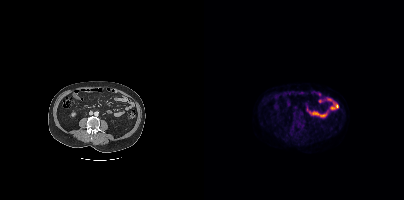
{"modality":"PSMA PET/CT","view":"axial","tracer":"[18F]PSMA-1007","image_size":[404,200],"boxes_on":"pet_panel","coord_format":"x0,y0,x1,y1","psma_avid_lesions":false}